Two-panel axial: CT | PSMA PET, 18F tracer. Slice 422 of 435. Face de-identified by blanking a block of the head.
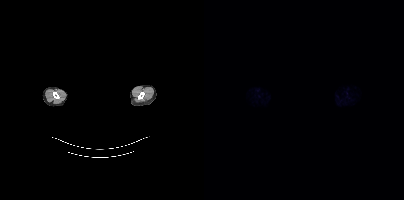
Negative for PSMA-avid disease on this slice.